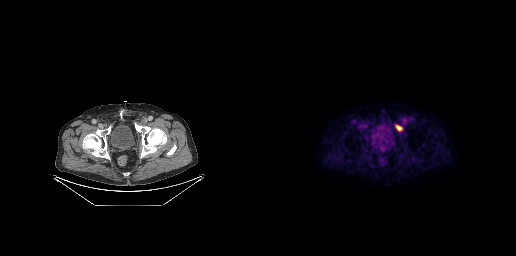
Coordinates are pixels of the whole 516×256 image, on the PET (right) panel. PSMA-avid tumor lesion bounding boxes:
| # | x0 | y0 | x1 | y1 |
|---|---|---|---|---|
| 1 | 396 | 125 | 402 | 130 |
Left: CT. Right: PSMA PET, same axial level, 18F tracer. PET matrix 256×256, 2.7 mm in-plane voxel size.